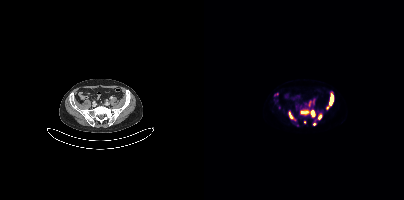
- Paired axial CT (left) and PSMA PET (right), 18F tracer
- PET matrix 200×200, 4.1 mm in-plane voxel size
Findings: Coordinates are pixels of the whole 404×200 image, on the PET (right) panel. (showing 10 of 12 foci) PSMA-avid tumor lesion bounding boxes (x1, y1, x2, y2): x1=300 y1=110 x2=308 y2=115 / x1=330 y1=93 x2=333 y2=104 / x1=289 y1=112 x2=295 y2=120 / x1=311 y1=111 x2=315 y2=116 / x1=318 y1=113 x2=321 y2=119 / x1=309 y1=101 x2=310 y2=105. Small PSMA-avid foci (2 to 4 PET voxels across) near (center x, center y): (305, 122) / (327, 107) / (314, 124) / (277, 93).